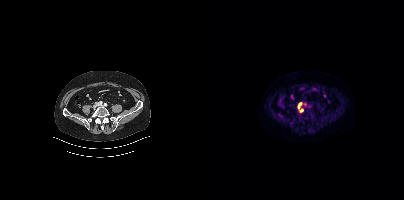
Coordinates are pixels of the whole 404×200 image, on the PET (right) panel. PSMA-avid tumor lesion bounding boxes:
| # | x0 | y0 | x1 | y1 |
|---|---|---|---|---|
| 1 | 298 | 103 | 301 | 107 |
Small PSMA-avid focus (2 to 4 PET voxels across) near (center x, center y): (301, 110).
Two-panel axial: CT | PSMA PET, 18F tracer.